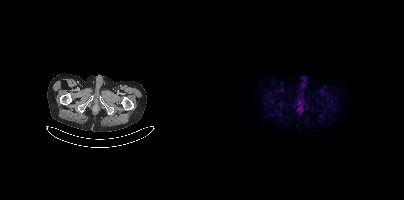
Two-panel axial: CT | PSMA PET, [18F]PSMA-1007 tracer. Slice position z = -959 mm. No tumor lesions annotated on this slice.